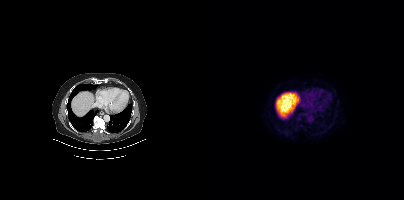
No PSMA-avid tumor lesions on this slice.